Technique: Paired axial CT (left) and PSMA PET (right), 18F-PSMA tracer. acquired on Siemens Biograph mCT Flow 20. slice 120 of 395.
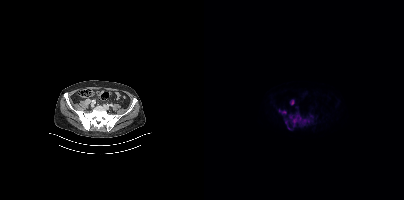
Findings: Coordinates are pixels of the whole 404×200 image, on the PET (right) panel. PSMA-avid tumor lesion bounding boxes (x0, y0)-(x1, y1): (285, 112)-(313, 129) | (282, 111)-(286, 113). Small PSMA-avid foci (2 to 4 PET voxels across) near (center x, center y): (292, 101) | (279, 110).